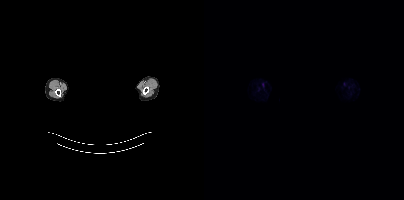
{"modality":"PSMA PET/CT","view":"axial","tracer":"18F","image_size":[404,200],"boxes_on":"pet_panel","coord_format":"x0,y0,x1,y1","psma_avid_lesions":false,"redaction":"facial region redacted"}